Paired axial CT (left) and PSMA PET (right), [18F]PSMA-1007 tracer. Slice position z = -868 mm. PET matrix 200×200, 4.1 mm in-plane voxel size. A rectangular block over the head has been blanked out for de-identification.
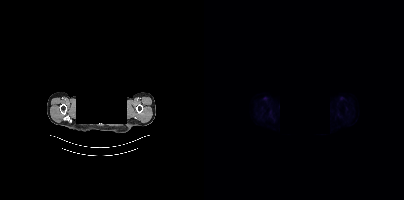
This slice has no annotated PSMA-avid lesion.